Two-panel axial: CT | PSMA PET, 18F-PSMA tracer.
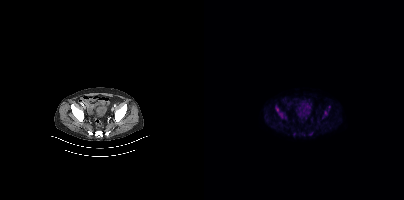
Coordinates are pixels of the whole 404×200 image, on the PET (right) panel. PSMA-avid tumor lesion bounding boxes (partial; 3 more foci not listed):
| # | x0 | y0 | x1 | y1 |
|---|---|---|---|---|
| 1 | 275 | 106 | 283 | 118 |
| 2 | 322 | 109 | 329 | 118 |
Small PSMA-avid foci (2 to 4 PET voxels across) near (center x, center y): (310, 133); (285, 117).